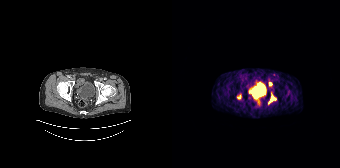
Coordinates are pixels of the whole 340×168 image, on the PET (right) panel. (showing 3 of 4 foci) PSMA-avid tumor lesion bounding boxes (x1, y1, x2, y2): x1=271 y1=94 x2=275 y2=101; x1=237 y1=94 x2=241 y2=99. Small PSMA-avid focus (2 to 4 PET voxels across) near (center x, center y): (270, 84).